deidentification: black rectangle is a privacy mask | modality: PSMA PET/CT | tracer: [68Ga]Ga-PSMA-11 | view: axial
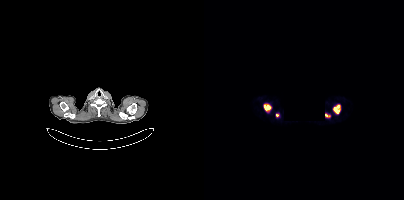
Coordinates are pixels of the whole 404×200 image, on the PET (right) panel. PSMA-avid tumor lesion bounding boxes (x0,y0,x1,y1): [333,105,340,113] [264,105,271,111] [325,113,330,117]. Small PSMA-avid focus (2 to 4 PET voxels across) near (center x, center y): (277, 115).